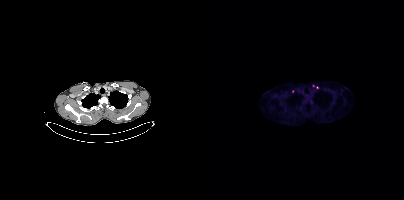
{"modality":"PSMA PET/CT","view":"axial","tracer":"[18F]PSMA-1007","image_size":[404,200],"boxes_on":"pet_panel","coord_format":"x0,y0,x1,y1","partial":true,"lesion_bboxes":[],"small_foci_centers":[[313,85],[292,91]]}